- Left: CT. Right: PSMA PET, same axial level, 18F tracer
- acquired on Siemens Biograph mCT Flow 20
- slice 167 of 395
- PET matrix 200×200, 4.1 mm in-plane voxel size
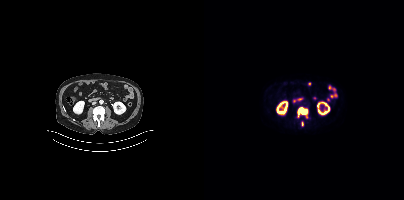
Findings: Coordinates are pixels of the whole 404×200 image, on the PET (right) panel. PSMA-avid tumor lesion bounding box (x1, y1, x2, y2): x1=297 y1=107 x2=308 y2=118. Small PSMA-avid focus (2 to 4 PET voxels across) near (center x, center y): (302, 123).